Paired axial CT (left) and PSMA PET (right), [18F]PSMA-1007 tracer. Acquired on Siemens Biograph mCT Flow 20.
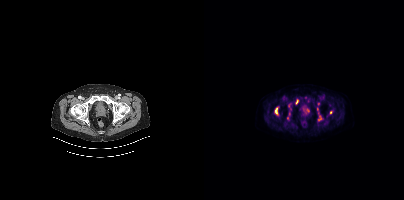
Coordinates are pixels of the whole 404×200 image, on the PET (right) panel. PSMA-avid tumor lesion bounding boxes (partial; 3 more foci not listed):
| # | x0 | y0 | x1 | y1 |
|---|---|---|---|---|
| 1 | 275 | 107 | 278 | 114 |
| 2 | 317 | 116 | 322 | 121 |
| 3 | 295 | 99 | 298 | 104 |
| 4 | 317 | 107 | 318 | 111 |
Small PSMA-avid foci (2 to 4 PET voxels across) near (center x, center y): (307, 110); (289, 113); (330, 112); (290, 103); (318, 103).